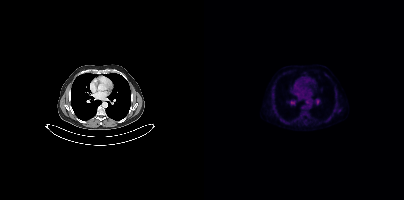
modality: PSMA PET/CT | tracer: [18F]PSMA-1007 | view: axial | PET matrix: 200×200
Negative for PSMA-avid disease on this slice.